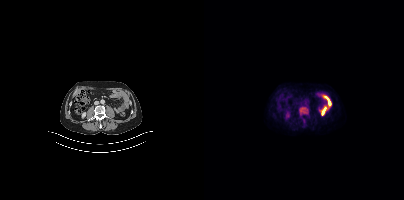
Findings: Coordinates are pixels of the whole 404×200 image, on the PET (right) panel. PSMA-avid tumor lesion bounding box (x0,y0,x1,y1): [300,107,307,112].
- Left: CT. Right: PSMA PET, same axial level, 18F tracer
- slice 157 of 413